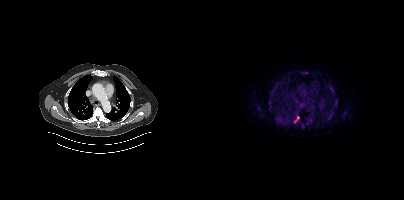
Paired axial CT (left) and PSMA PET (right), 18F-PSMA tracer.
Coordinates are pixels of the whole 404×200 image, on the PET (right) panel. PSMA-avid tumor lesion bounding boxes:
| # | x0 | y0 | x1 | y1 |
|---|---|---|---|---|
| 1 | 276 | 116 | 282 | 122 |
| 2 | 307 | 119 | 312 | 124 |
| 3 | 327 | 115 | 331 | 120 |
| 4 | 270 | 90 | 274 | 95 |
| 5 | 294 | 116 | 299 | 122 |
| 6 | 330 | 87 | 333 | 91 |
| 7 | 343 | 111 | 347 | 115 |
| 8 | 301 | 124 | 304 | 128 |
| 9 | 334 | 98 | 338 | 102 |
| 10 | 257 | 106 | 259 | 110 |
| 11 | 303 | 72 | 307 | 74 |
Small PSMA-avid foci (2 to 4 PET voxels across) near (center x, center y): (270, 105); (333, 110); (336, 105).